Two-panel axial: CT | PSMA PET, 68Ga tracer. Slice 58 of 165. PET matrix 168×168, 4.1 mm in-plane voxel size.
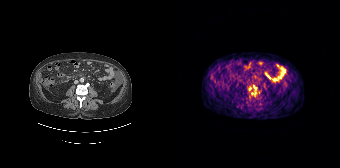
Coordinates are pixels of the whole 340×168 image, on the PET (right) panel. (showing 2 of 4 foci) PSMA-avid tumor lesion bounding box (x0,y0,x1,y1): [253,85,256,89]. Small PSMA-avid focus (2 to 4 PET voxels across) near (center x, center y): (249, 88).